deidentification: rectangular block over head set to black | modality: PSMA PET/CT | tracer: 18F-PSMA | view: axial
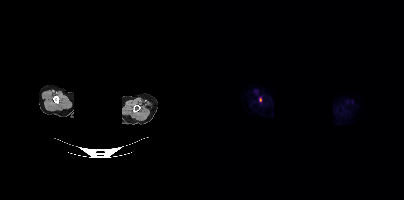
Coordinates are pixels of the whole 404×200 image, on the PET (right) panel. Small PSMA-avid focus (2 to 4 PET voxels across) near (center x, center y): (260, 99).